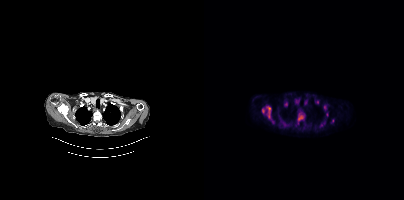
Coordinates are pixels of the whole 404×200 image, on the PET (right) panel. PSMA-avid tumor lesion bounding boxes (x0, y0)-(x1, y1): (262, 106)-(271, 118) | (281, 120)-(288, 126) | (297, 115)-(303, 121) | (319, 121)-(325, 127) | (284, 101)-(287, 106). Small PSMA-avid foci (2 to 4 PET voxels across) near (center x, center y): (316, 101) | (327, 114) | (273, 121) | (332, 120) | (324, 107).